Paired axial CT (left) and PSMA PET (right), 18F-PSMA tracer. Acquired on Siemens Biograph mCT Flow 20. PET matrix 200×200, 4.1 mm in-plane voxel size.
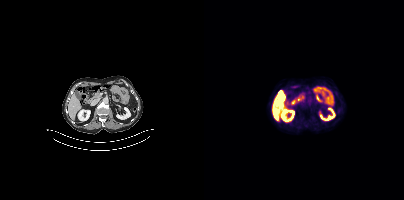
This slice has no annotated PSMA-avid lesion.